Technique: Left: CT. Right: PSMA PET, same axial level, [68Ga]Ga-PSMA-11 tracer. PET matrix 200×200, 4.1 mm in-plane voxel size.
Note: The head region is masked for de-identification.
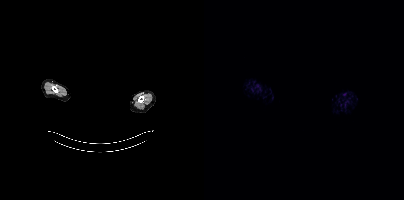
Findings: No tumor lesions annotated on this slice.